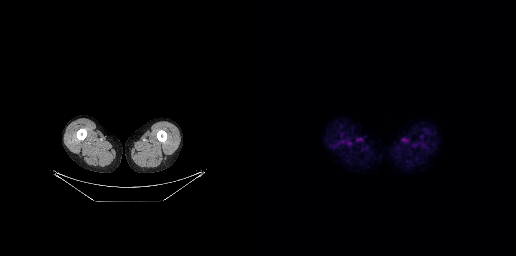
Findings: Negative for PSMA-avid disease on this slice.
Technique: Two-panel axial: CT | PSMA PET, [18F]PSMA-1007 tracer. PET matrix 256×256, 2.7 mm in-plane voxel size.